Paired axial CT (left) and PSMA PET (right), 18F-PSMA tracer. Acquired on Siemens Biograph mCT Flow 20.
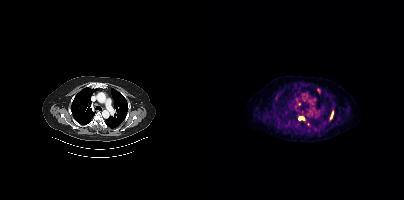
Coordinates are pixels of the whole 404×200 image, on the PET (right) panel. PSMA-avid tumor lesion bounding boxes (partial; 1 more focus not listed):
| # | x0 | y0 | x1 | y1 |
|---|---|---|---|---|
| 1 | 299 | 117 | 304 | 119 |
| 2 | 330 | 112 | 333 | 118 |
| 3 | 317 | 88 | 320 | 92 |
Small PSMA-avid focus (2 to 4 PET voxels across) near (center x, center y): (299, 104).